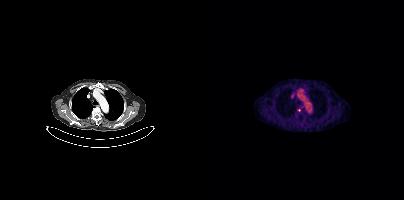
- Left: CT. Right: PSMA PET, same axial level, [18F]PSMA-1007 tracer
- acquired on Siemens Biograph mCT Flow 20
Findings: Coordinates are pixels of the whole 404×200 image, on the PET (right) panel. Small PSMA-avid focus (2 to 4 PET voxels across) near (center x, center y): (299, 110).